- Two-panel axial: CT | PSMA PET, 18F tracer
- PET matrix 200×200, 4.1 mm in-plane voxel size
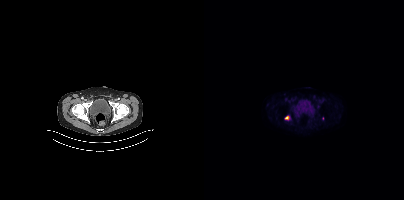
Findings: Coordinates are pixels of the whole 404×200 image, on the PET (right) panel. Small PSMA-avid focus (2 to 4 PET voxels across) near (center x, center y): (286, 117).